- Left: CT. Right: PSMA PET, same axial level, 68Ga-PSMA tracer
- PET matrix 200×200, 4.1 mm in-plane voxel size
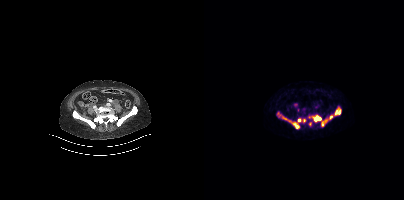
Findings: Coordinates are pixels of the whole 404×200 image, on the PET (right) panel. (showing 6 of 7 foci) PSMA-avid tumor lesion bounding boxes (x0,y0,x1,y1): [276,111,299,128]; [321,108,341,126]; [313,115,321,121]; [309,122,311,126]. Small PSMA-avid foci (2 to 4 PET voxels across) near (center x, center y): (299, 119); (304, 120).